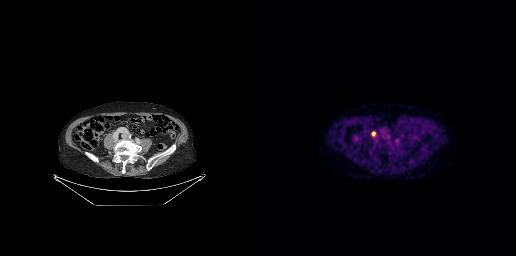
{"modality":"PSMA PET/CT","view":"axial","tracer":"18F-PSMA","image_size":[516,256],"boxes_on":"pet_panel","coord_format":"x0,y0,x1,y1","lesion_bboxes":[],"small_foci_centers":[[373,133]]}